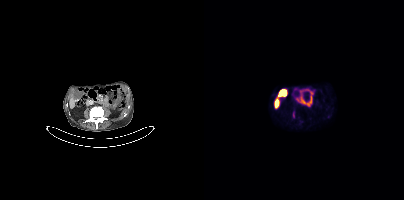
- Paired axial CT (left) and PSMA PET (right), 18F tracer
- slice position z = -822 mm
- PET matrix 200×200, 4.1 mm in-plane voxel size
Findings: Negative for PSMA-avid disease on this slice.